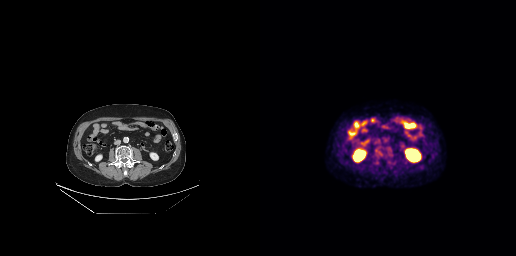
No tumor lesions annotated on this slice. Two-panel axial: CT | PSMA PET, [18F]PSMA-1007 tracer. Slice 122 of 263. PET matrix 256×256, 2.7 mm in-plane voxel size.